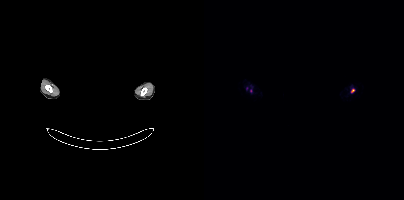
Paired axial CT (left) and PSMA PET (right), 68Ga tracer. PET matrix 200×200, 4.1 mm in-plane voxel size. Facial anatomy redacted by setting a rectangular region of the head to black. Coordinates are pixels of the whole 404×200 image, on the PET (right) panel. Small PSMA-avid focus (2 to 4 PET voxels across) near (center x, center y): (353, 90).